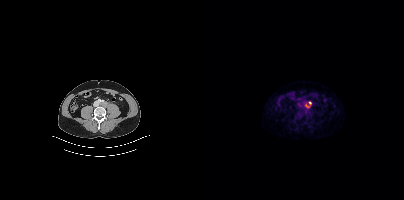
{"image_size":[404,200],"boxes_on":"pet_panel","coord_format":"x0,y0,x1,y1","lesion_bboxes":[[305,101,311,107]],"modality":"PSMA PET/CT","view":"axial","tracer":"18F-PSMA"}